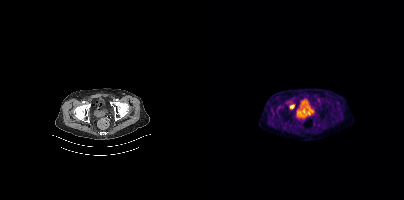
Findings: Coordinates are pixels of the whole 404×200 image, on the PET (right) panel. Small PSMA-avid focus (2 to 4 PET voxels across) near (center x, center y): (292, 106).
Technique: Two-panel axial: CT | PSMA PET, [18F]PSMA-1007 tracer. PET matrix 200×200, 4.1 mm in-plane voxel size.